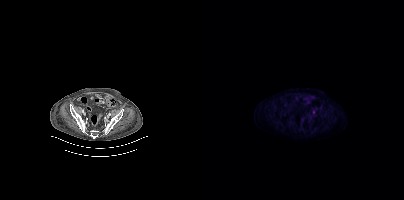
{"modality":"PSMA PET/CT","view":"axial","tracer":"[18F]PSMA-1007","image_size":[404,200],"boxes_on":"pet_panel","coord_format":"x0,y0,x1,y1","lesion_bboxes":[],"small_foci_centers":[[313,111]]}